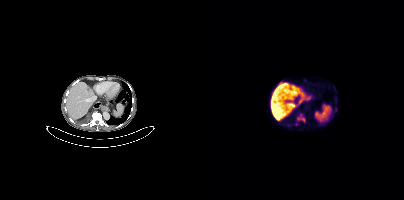
Coordinates are pixels of the whole 404×200 image, on the PET (right) panel. PSMA-avid tumor lesion bounding boxes (partial; 1 more focus not listed):
| # | x0 | y0 | x1 | y1 |
|---|---|---|---|---|
| 1 | 297 | 114 | 305 | 122 |
Paired axial CT (left) and PSMA PET (right), [18F]PSMA-1007 tracer. Acquired on Siemens Biograph mCT Flow 20. Slice 196 of 354.